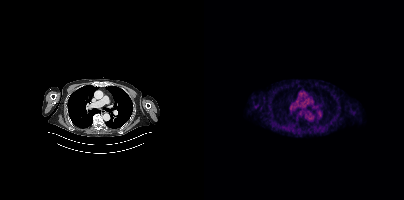
Technique: Left: CT. Right: PSMA PET, same axial level, 18F tracer. slice 303 of 427.
Findings: No tumor lesions annotated on this slice.